modality: PSMA PET/CT | tracer: 18F | view: axial | PET matrix: 256×256
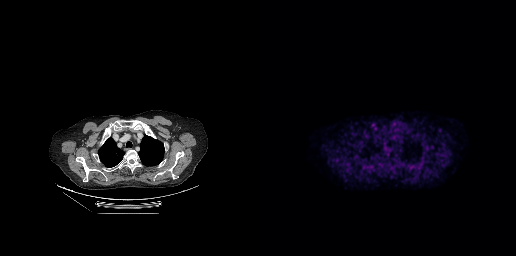
Only PSMA-avid lesion pieces thinner than 2 PET voxels on this slice (not listed).